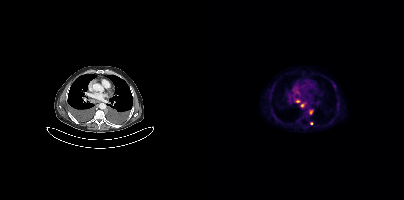
{"modality":"PSMA PET/CT","view":"axial","tracer":"18F","image_size":[404,200],"boxes_on":"pet_panel","coord_format":"x0,y0,x1,y1","lesion_bboxes":[[309,109,313,114]],"small_foci_centers":[[297,101],[302,105],[311,123]]}